- Paired axial CT (left) and PSMA PET (right), 18F tracer
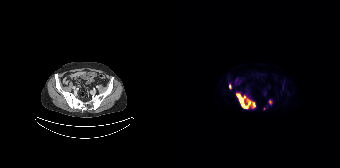
Findings: Coordinates are pixels of the whole 340×168 image, on the PET (right) panel. (showing 3 of 4 foci) PSMA-avid tumor lesion bounding box (x0,y0,x1,y1): [236,93,255,108]. Small PSMA-avid foci (2 to 4 PET voxels across) near (center x, center y): (270, 101), (229, 86).